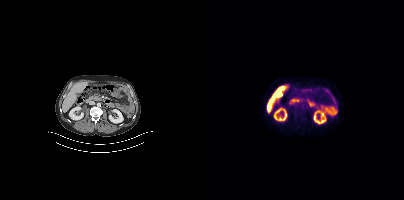
- Paired axial CT (left) and PSMA PET (right), 18F tracer
- acquired on Siemens Biograph mCT Flow 20
- slice 185 of 415
Findings: No tumor lesions annotated on this slice.